Technique: Paired axial CT (left) and PSMA PET (right), 18F tracer. slice position z = -1521 mm.
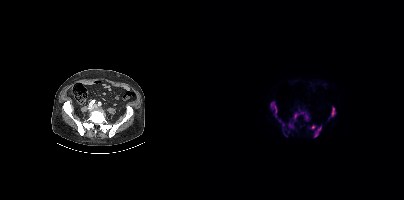
Findings: Coordinates are pixels of the whole 404×200 image, on the PET (right) panel. (showing 10 of 14 foci) PSMA-avid tumor lesion bounding boxes (x0,y0,x1,y1): [293,112,308,120] [314,125,321,137] [271,102,277,117] [330,106,335,117] [288,123,293,128] [310,124,315,129] [282,122,284,126]. Small PSMA-avid foci (2 to 4 PET voxels across) near (center x, center y): (279, 121) (285, 134) (288, 131).